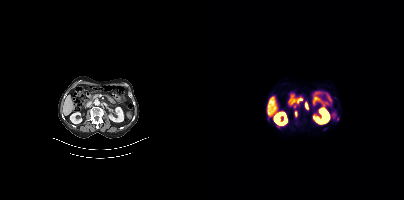
Two-panel axial: CT | PSMA PET, 68Ga tracer. Acquired on Siemens Biograph mCT Flow 20. PET matrix 200×200, 4.1 mm in-plane voxel size.
Coordinates are pixels of the whole 404×200 image, on the PET (right) panel. PSMA-avid tumor lesion bounding boxes (partial; 1 more focus not listed):
| # | x0 | y0 | x1 | y1 |
|---|---|---|---|---|
| 1 | 297 | 99 | 302 | 103 |
| 2 | 295 | 112 | 297 | 116 |
| 3 | 305 | 104 | 307 | 108 |
Small PSMA-avid foci (2 to 4 PET voxels across) near (center x, center y): (337, 118); (325, 129).